modality: PSMA PET/CT | tracer: 18F | view: axial
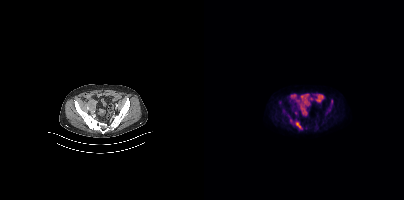
Coordinates are pixels of the whole 404×200 image, on the PET (right) panel. (showing 3 of 4 foci) PSMA-avid tumor lesion bounding boxes (x0,y0,x1,y1): [295,121,302,129], [331,99,332,104], [289,117,292,121].